Left: CT. Right: PSMA PET, same axial level, [18F]PSMA-1007 tracer. Acquired on Siemens Biograph mCT Flow 20.
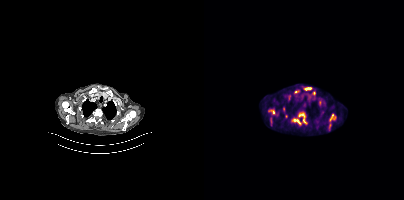
Coordinates are pixels of the whole 404×200 image, on the PET (right) panel. PSMA-avid tumor lesion bounding boxes:
| # | x0 | y0 | x1 | y1 |
|---|---|---|---|---|
| 1 | 298 | 112 | 307 | 124 |
| 2 | 292 | 118 | 301 | 125 |
| 3 | 269 | 117 | 272 | 126 |
| 4 | 268 | 109 | 275 | 114 |
| 5 | 304 | 87 | 311 | 90 |
| 6 | 287 | 94 | 291 | 100 |
| 7 | 328 | 124 | 331 | 130 |
Small PSMA-avid focus (2 to 4 PET voxels across) near (center x, center y): (314, 93).